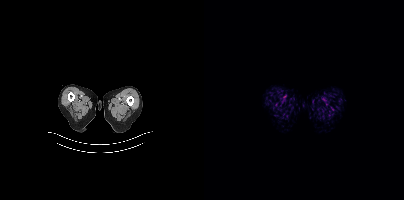
Technique: Paired axial CT (left) and PSMA PET (right), 18F tracer. slice position z = -1053 mm.
Findings: No tumor lesions annotated on this slice.